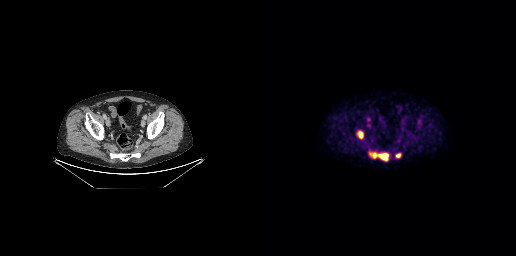
- Two-panel axial: CT | PSMA PET, [18F]PSMA-1007 tracer
- acquired on GE Discovery 690
Findings: Coordinates are pixels of the whole 516×256 image, on the PET (right) panel. PSMA-avid tumor lesion bounding boxes (x0, y0)-(x1, y1): (369, 152)-(388, 161); (357, 131)-(363, 138); (395, 153)-(401, 157).